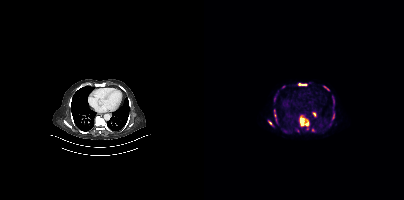
Paired axial CT (left) and PSMA PET (right), 68Ga-PSMA tracer. Slice 262 of 397. PET matrix 200×200, 4.1 mm in-plane voxel size. Coordinates are pixels of the whole 404×200 image, on the PET (right) panel. (showing 10 of 11 foci) PSMA-avid tumor lesion bounding boxes (x1, y1, x2, y2): x1=300 y1=117 x2=308 y2=126 | x1=299 y1=83 x2=306 y2=85 | x1=332 y1=114 x2=334 y2=118 | x1=325 y1=87 x2=329 y2=90 | x1=274 y1=98 x2=275 y2=102. Small PSMA-avid foci (2 to 4 PET voxels across) near (center x, center y): (269, 122) | (275, 115) | (274, 111) | (276, 120) | (312, 129).